Any black rectangle over the head is a privacy mask, not anatomy. Paired axial CT (left) and PSMA PET (right), 18F tracer.
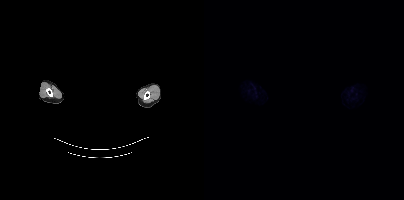
This slice has no annotated PSMA-avid lesion.